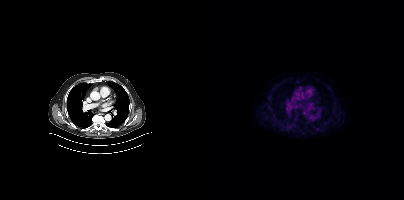
Negative for PSMA-avid disease on this slice.